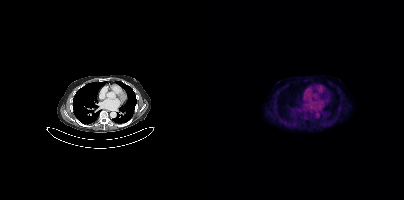
Two-panel axial: CT | PSMA PET, 18F-PSMA tracer. This slice has no annotated PSMA-avid lesion.